modality: PSMA PET/CT | tracer: [18F]PSMA-1007 | view: axial
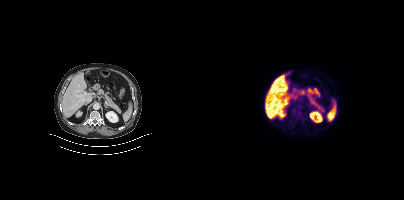
No PSMA-avid tumor lesions on this slice.